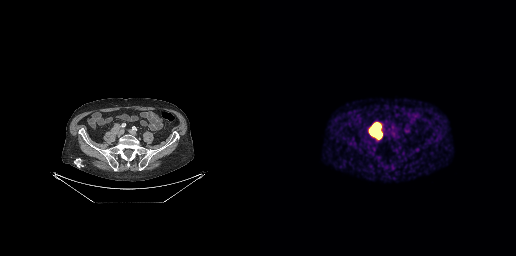
Coordinates are pixels of the whole 516×256 image, on the PET (right) panel. PSMA-avid tumor lesion bounding boxes:
| # | x0 | y0 | x1 | y1 |
|---|---|---|---|---|
| 1 | 371 | 124 | 380 | 137 |
Paired axial CT (left) and PSMA PET (right), [68Ga]Ga-PSMA-11 tracer. PET matrix 256×256, 2.7 mm in-plane voxel size.